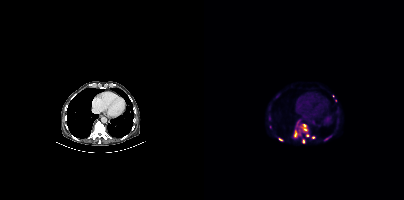
{"modality":"PSMA PET/CT","view":"axial","tracer":"18F","image_size":[404,200],"boxes_on":"pet_panel","coord_format":"x0,y0,x1,y1","partial":true,"lesion_bboxes":[[293,130,302,137],[302,125,307,131]],"small_foci_centers":[[297,123],[307,135],[303,141],[270,127],[335,100],[313,137],[280,139]]}